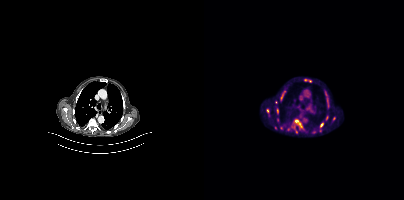
Coordinates are pixels of the whole 404×200 image, on the PET (right) panel. (showing 9 of 11 foci) PSMA-avid tumor lesion bounding boxes (x1, y1, x2, y2): x1=292 y1=119 x2=301 y2=128 | x1=280 y1=88 x2=286 y2=97 | x1=266 y1=108 x2=269 y2=116 | x1=276 y1=108 x2=278 y2=114. Small PSMA-avid foci (2 to 4 PET voxels across) near (center x, center y): (276, 102) | (276, 128) | (277, 120) | (312, 132) | (333, 118). Left: CT. Right: PSMA PET, same axial level, 18F tracer. Slice 266 of 367.